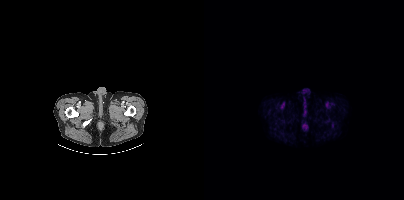
- Left: CT. Right: PSMA PET, same axial level, [18F]PSMA-1007 tracer
- PET matrix 200×200, 4.1 mm in-plane voxel size
Findings: This slice has no annotated PSMA-avid lesion.